Paired axial CT (left) and PSMA PET (right), 18F-PSMA tracer. PET matrix 256×256, 2.7 mm in-plane voxel size.
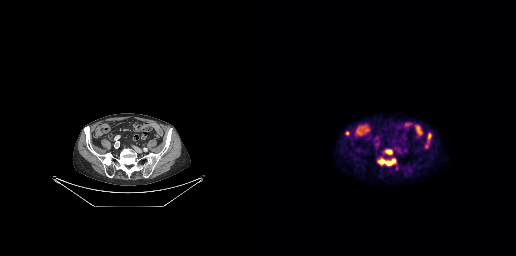
Coordinates are pixels of the whole 516×256 image, on the PET (right) panel. PSMA-avid tumor lesion bounding boxes:
| # | x0 | y0 | x1 | y1 |
|---|---|---|---|---|
| 1 | 379 | 159 | 395 | 164 |
| 2 | 428 | 133 | 431 | 142 |
| 3 | 345 | 131 | 349 | 135 |
| 4 | 387 | 151 | 391 | 153 |